Technique: Left: CT. Right: PSMA PET, same axial level, [18F]PSMA-1007 tracer. slice 160 of 401. PET matrix 200×200, 4.1 mm in-plane voxel size.
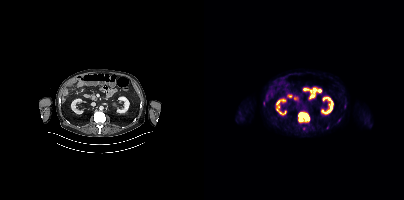
Findings: Coordinates are pixels of the whole 404×200 image, on the PET (right) panel. PSMA-avid tumor lesion bounding box (x0,y0,x1,y1): [298,112,309,121]. Small PSMA-avid focus (2 to 4 PET voxels across) near (center x, center y): (303, 128).